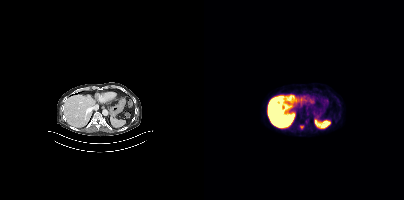
Coordinates are pixels of the whole 404×200 image, on the PET (right) panel. Small PSMA-avid focus (2 to 4 PET voxels across) near (center x, center y): (301, 127).